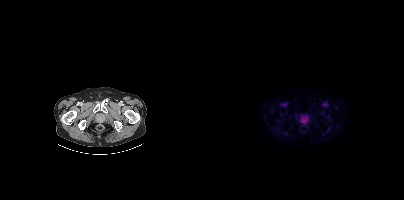
Two-panel axial: CT | PSMA PET, 18F-PSMA tracer. PET matrix 200×200, 4.1 mm in-plane voxel size. No tumor lesions annotated on this slice.